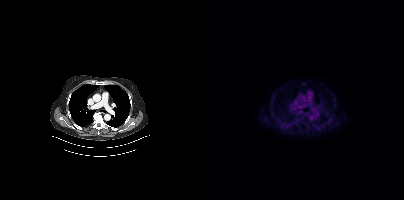
{"modality":"PSMA PET/CT","view":"axial","tracer":"18F","image_size":[404,200],"boxes_on":"pet_panel","coord_format":"x0,y0,x1,y1","psma_avid_lesions":false}